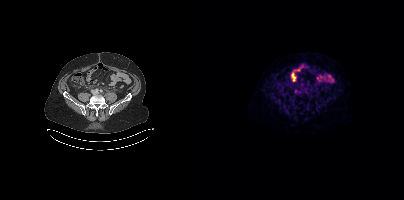
Paired axial CT (left) and PSMA PET (right), 18F-PSMA tracer. Acquired on Siemens Biograph mCT Flow 20. PET matrix 200×200, 4.1 mm in-plane voxel size. Coordinates are pixels of the whole 404×200 image, on the PET (right) panel. PSMA-avid tumor lesion bounding box (x1, y1, x2, y2): x1=303 y1=91 x2=307 y2=94.